- Left: CT. Right: PSMA PET, same axial level, 18F-PSMA tracer
- slice position z = -726 mm
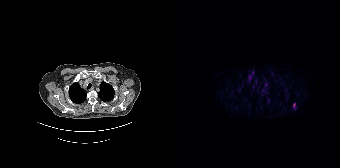
Findings: Coordinates are pixels of the whole 340×168 image, on the PET (right) panel. (showing 1 of 2 foci) PSMA-avid tumor lesion bounding box (x0, y0)-(x1, y1): (293, 103)-(295, 108).